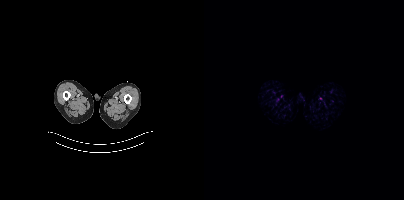
modality: PSMA PET/CT | tracer: [18F]PSMA-1007 | view: axial | PET matrix: 200×200
No tumor lesions annotated on this slice.